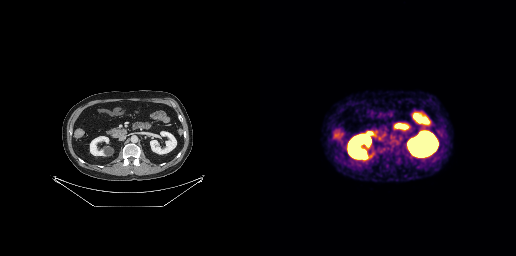
modality: PSMA PET/CT | tracer: [68Ga]Ga-PSMA-11 | view: axial | PET matrix: 256×256
This slice has no annotated PSMA-avid lesion.